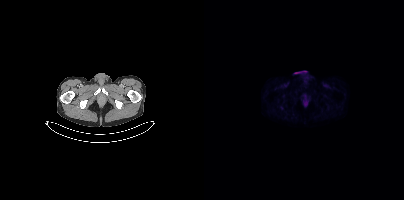
Negative for PSMA-avid disease on this slice.